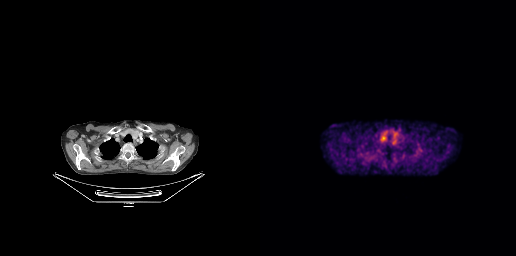
No tumor lesions annotated on this slice.